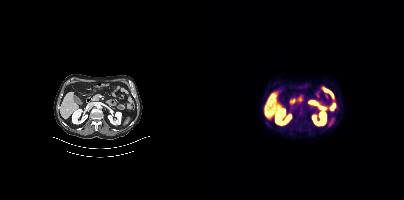
{"modality":"PSMA PET/CT","view":"axial","tracer":"[18F]PSMA-1007","image_size":[404,200],"boxes_on":"pet_panel","coord_format":"x0,y0,x1,y1","psma_avid_lesions":false}